Two-panel axial: CT | PSMA PET, 18F tracer. PET matrix 200×200, 4.1 mm in-plane voxel size.
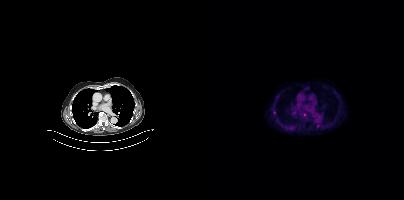
Coordinates are pixels of the whole 404×200 image, on the PET (right) panel. (showing 2 of 3 foci) Small PSMA-avid foci (2 to 4 PET voxels across) near (center x, center y): (318, 124) | (304, 114).